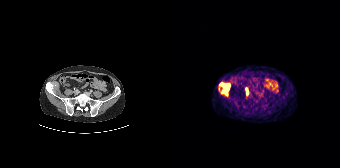
{"modality":"PSMA PET/CT","view":"axial","tracer":"68Ga","image_size":[340,168],"boxes_on":"pet_panel","coord_format":"x0,y0,x1,y1","lesion_bboxes":[[219,83,230,95],[246,88,248,94]]}